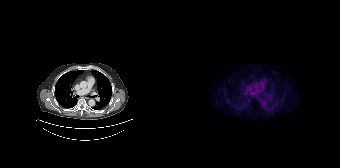
Negative for PSMA-avid disease on this slice.